Two-panel axial: CT | PSMA PET, [18F]PSMA-1007 tracer.
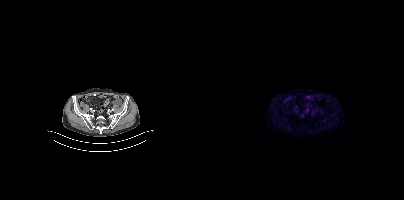
This slice has no annotated PSMA-avid lesion.